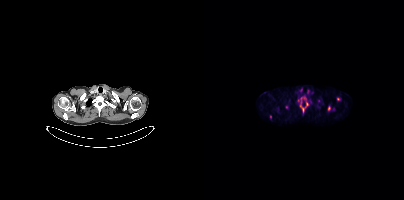
Left: CT. Right: PSMA PET, same axial level, 18F tracer. Acquired on Siemens Biograph mCT Flow 20. Slice 327 of 403.
Coordinates are pixels of the whole 404×200 image, on the PET (right) panel. PSMA-avid tumor lesion bounding boxes:
| # | x0 | y0 | x1 | y1 |
|---|---|---|---|---|
| 1 | 298 | 96 | 308 | 113 |
| 2 | 327 | 105 | 330 | 111 |
Small PSMA-avid foci (2 to 4 PET voxels across) near (center x, center y): (338, 99); (286, 107); (270, 116); (307, 91); (318, 100); (333, 108).